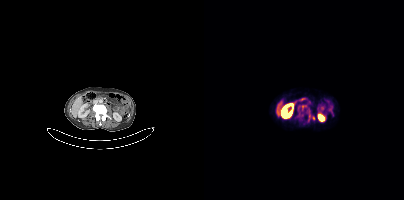
{"modality":"PSMA PET/CT","view":"axial","tracer":"68Ga-PSMA","image_size":[404,200],"boxes_on":"pet_panel","coord_format":"x0,y0,x1,y1","lesion_bboxes":[[308,112,310,121],[312,116,314,120]]}